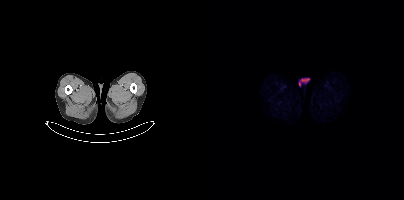
modality: PSMA PET/CT | tracer: 18F-PSMA | view: axial | PET matrix: 200×200
No PSMA-avid tumor lesions on this slice.